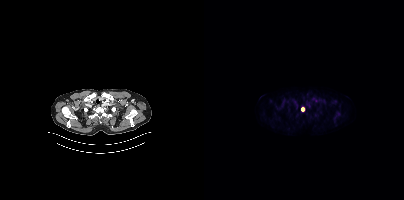
Coordinates are pixels of the whole 404×200 image, on the PET (right) panel. Small PSMA-avid focus (2 to 4 PET voxels across) near (center x, center y): (303, 109).